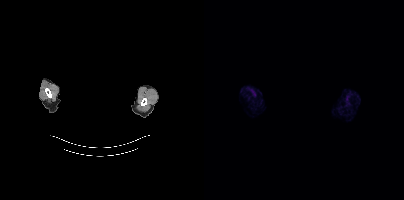
This slice has no annotated PSMA-avid lesion.
Facial anatomy redacted by setting a rectangular region of the head to black.